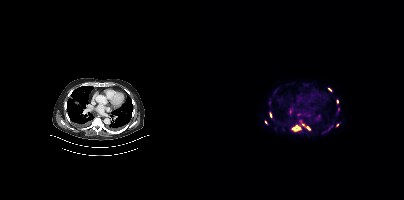
- Two-panel axial: CT | PSMA PET, 18F tracer
- acquired on Siemens Biograph mCT Flow 20
- PET matrix 200×200, 4.1 mm in-plane voxel size
Findings: Coordinates are pixels of the whole 404×200 image, on the PET (right) panel. (showing 6 of 7 foci) PSMA-avid tumor lesion bounding boxes (x0, y0)-(x1, y1): (291, 120)-(310, 131); (336, 99)-(338, 103); (270, 112)-(271, 117). Small PSMA-avid foci (2 to 4 PET voxels across) near (center x, center y): (329, 89); (337, 125); (266, 122).